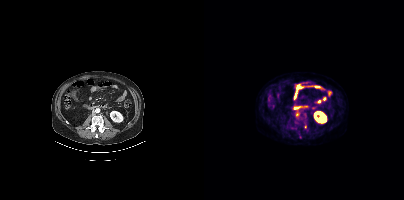
modality: PSMA PET/CT | tracer: 18F | view: axial | PET matrix: 200×200
Coordinates are pixels of the whole 404×200 image, on the PET (right) panel. (showing 2 of 3 foci) Small PSMA-avid foci (2 to 4 PET voxels across) near (center x, center y): (296, 114) | (300, 137).